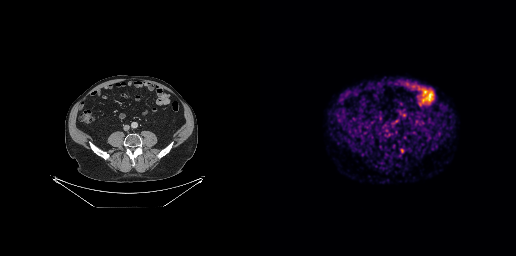
Paired axial CT (left) and PSMA PET (right), 68Ga tracer. Acquired on GE Discovery 690. Slice position z = -667 mm. PET matrix 256×256, 2.7 mm in-plane voxel size. Coordinates are pixels of the whole 516×256 image, on the PET (right) panel. Small PSMA-avid focus (2 to 4 PET voxels across) near (center x, center y): (402, 150).